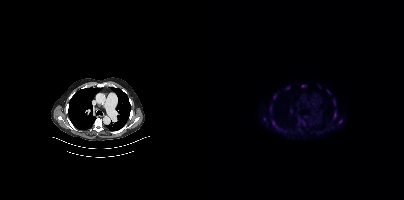
Two-panel axial: CT | PSMA PET, 18F-PSMA tracer. Acquired on Siemens Biograph mCT Flow 20. PET matrix 200×200, 4.1 mm in-plane voxel size. Coordinates are pixels of the whole 404×200 image, on the PET (right) panel. PSMA-avid tumor lesion bounding boxes (x1, y1, x2, y2): x1=272 y1=120 x2=278 y2=128; x1=333 y1=111 x2=336 y2=119; x1=273 y1=94 x2=276 y2=99; x1=333 y1=100 x2=335 y2=104; x1=302 y1=120 x2=305 y2=125; x1=270 y1=106 x2=271 y2=111. Small PSMA-avid foci (2 to 4 PET voxels across) near (center x, center y): (303, 86); (340, 121); (291, 111); (328, 91); (264, 119); (299, 119); (288, 87); (305, 116); (298, 123).